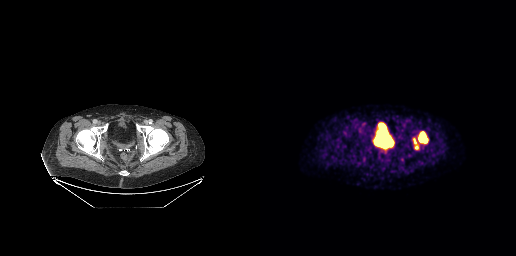
Left: CT. Right: PSMA PET, same axial level, [18F]PSMA-1007 tracer. Acquired on GE Discovery 690.
Coordinates are pixels of the whole 516×256 image, on the PET (right) panel. PSMA-avid tumor lesion bounding boxes:
| # | x0 | y0 | x1 | y1 |
|---|---|---|---|---|
| 1 | 418 | 131 | 428 | 143 |
| 2 | 413 | 138 | 418 | 149 |